redaction: facial region redacted | modality: PSMA PET/CT | tracer: [18F]PSMA-1007 | view: axial | PET matrix: 200×200
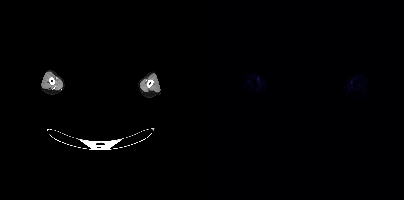
This slice has no annotated PSMA-avid lesion.